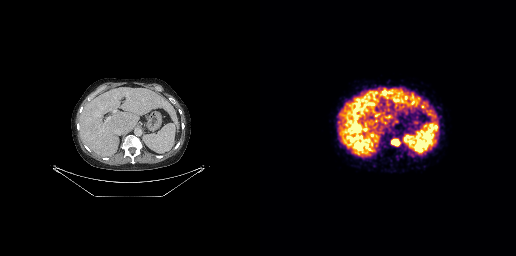
Coordinates are pixels of the whole 516×256 image, on the PET (right) panel. PSMA-avid tumor lesion bounding box (x0,y0,x1,y1): [391,139,400,146]. Paired axial CT (left) and PSMA PET (right), 68Ga-PSMA tracer. PET matrix 256×256, 2.7 mm in-plane voxel size.